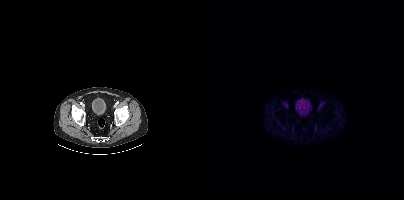
No tumor lesions annotated on this slice.